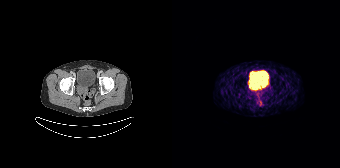
{"image_size":[340,168],"boxes_on":"pet_panel","coord_format":"x0,y0,x1,y1","psma_avid_lesions":false,"modality":"PSMA PET/CT","view":"axial","tracer":"68Ga-PSMA"}